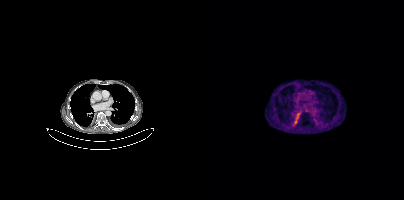
Coordinates are pixels of the whole 404×200 image, on the PET (right) panel. Small PSMA-avid focus (2 to 4 PET voxels across) near (center x, center y): (307, 110).